Technique: Paired axial CT (left) and PSMA PET (right), 18F-PSMA tracer. slice 201 of 371. PET matrix 256×256, 2.7 mm in-plane voxel size.
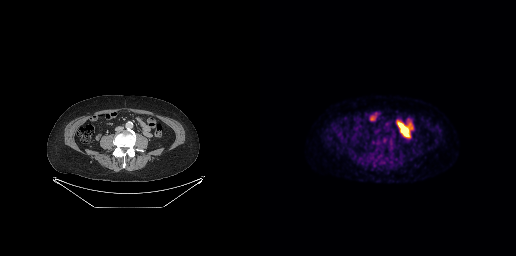
Findings: Negative for PSMA-avid disease on this slice.